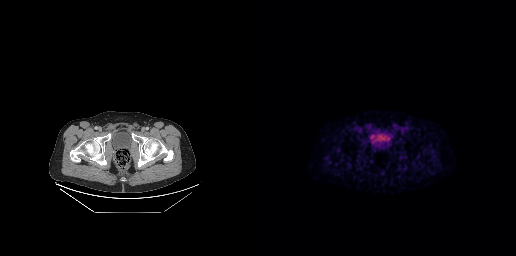
Coordinates are pixels of the whole 516×256 image, on the PET (right) panel. PSMA-avid tumor lesion bounding box (x0, y0)-(x1, y1): (369, 134)-(374, 138). Left: CT. Right: PSMA PET, same axial level, 18F-PSMA tracer. Slice position z = -704 mm.